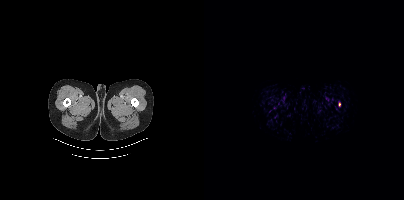
Coordinates are pixels of the whole 404×200 image, on the PET (right) panel. PSMA-avid tumor lesion bounding box (x1, y1, x2, y2): x1=338 y1=102 x2=340 y2=106.
modality: PSMA PET/CT | tracer: [18F]PSMA-1007 | view: axial